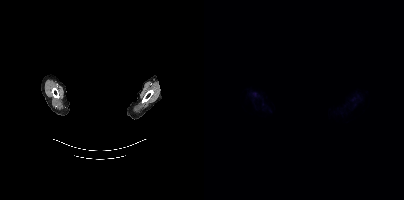
This slice has no annotated PSMA-avid lesion.
redaction: face masked with black rectangle | modality: PSMA PET/CT | tracer: 18F | view: axial